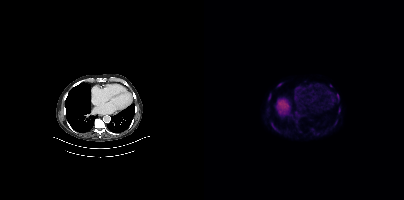
{"modality":"PSMA PET/CT","view":"axial","tracer":"18F-PSMA","image_size":[404,200],"boxes_on":"pet_panel","coord_format":"x0,y0,x1,y1","lesion_bboxes":[[271,122,279,131],[268,93,271,100],[336,93,339,97],[277,83,281,86],[339,108,340,112]],"small_foci_centers":[[330,85],[335,122]]}